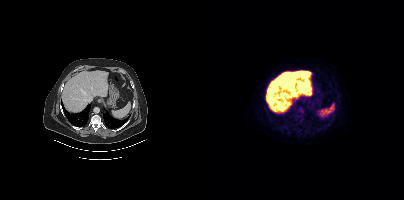
No PSMA-avid tumor lesions on this slice. Left: CT. Right: PSMA PET, same axial level, 18F tracer. Slice 260 of 435.